Left: CT. Right: PSMA PET, same axial level, 18F-PSMA tracer. Acquired on Siemens Biograph mCT Flow 20. Slice position z = -1353 mm.
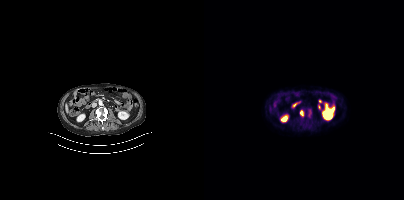
Coordinates are pixels of the whole 404×200 image, on the PET (right) panel. PSMA-avid tumor lesion bounding boxes:
| # | x0 | y0 | x1 | y1 |
|---|---|---|---|---|
| 1 | 308 | 109 | 311 | 114 |
| 2 | 300 | 111 | 303 | 115 |